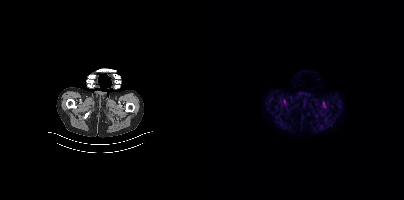
This slice has no annotated PSMA-avid lesion. Paired axial CT (left) and PSMA PET (right), 18F-PSMA tracer. Slice position z = -1007 mm. PET matrix 200×200, 4.1 mm in-plane voxel size.